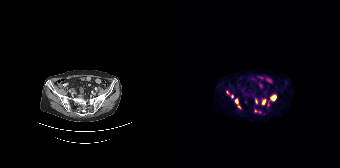
Left: CT. Right: PSMA PET, same axial level, 68Ga tracer. Acquired on Siemens Biograph 64-4R TruePoint.
Coordinates are pixels of the whole 340×168 image, on the PET (right) panel. PSMA-avid tumor lesion bounding boxes (partial; 1 more focus not listed):
| # | x0 | y0 | x1 | y1 |
|---|---|---|---|---|
| 1 | 271 | 95 | 275 | 100 |
| 2 | 235 | 99 | 237 | 103 |
| 3 | 263 | 100 | 265 | 104 |
Small PSMA-avid foci (2 to 4 PET voxels across) near (center x, center y): (239, 106); (232, 96); (227, 92); (269, 101); (255, 110).